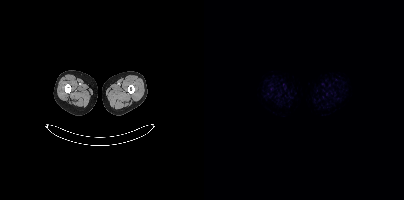
{"image_size":[404,200],"boxes_on":"pet_panel","coord_format":"x0,y0,x1,y1","psma_avid_lesions":false,"modality":"PSMA PET/CT","view":"axial","tracer":"18F"}